Technique: Paired axial CT (left) and PSMA PET (right), 18F-PSMA tracer. acquired on Siemens Biograph mCT Flow 20.
Note: Head region blanked for anonymization (face removed).
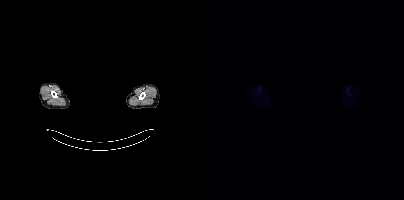
Findings: No tumor lesions annotated on this slice.